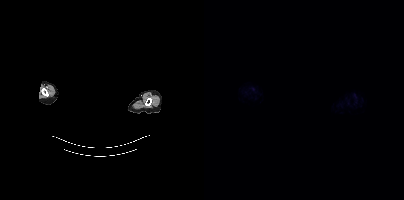
Two-panel axial: CT | PSMA PET, 18F-PSMA tracer. Acquired on Siemens Biograph mCT Flow 20. Slice 428 of 444. Facial anatomy redacted by setting a rectangular region of the head to black. No PSMA-avid tumor lesions on this slice.